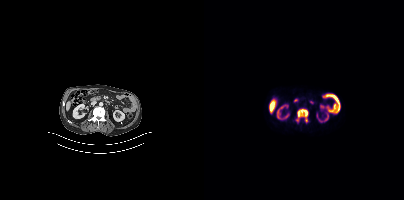
{"image_size":[404,200],"boxes_on":"pet_panel","coord_format":"x0,y0,x1,y1","lesion_bboxes":[[297,109,307,121]],"modality":"PSMA PET/CT","view":"axial","tracer":"18F"}